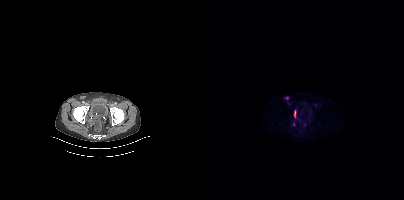
Left: CT. Right: PSMA PET, same axial level, 18F tracer. Slice 89 of 435. PET matrix 200×200, 4.1 mm in-plane voxel size.
Coordinates are pixels of the whole 404×200 image, on the PET (right) panel. PSMA-avid tumor lesion bounding boxes (partial; 2 more foci not listed):
| # | x0 | y0 | x1 | y1 |
|---|---|---|---|---|
| 1 | 294 | 110 | 296 | 117 |
| 2 | 284 | 97 | 288 | 99 |